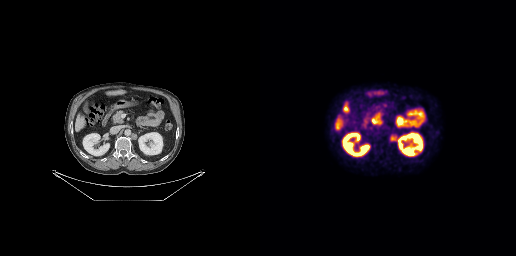
Coordinates are pixels of the whole 516×256 image, on the PET (right) panel. PSMA-avid tumor lesion bounding box (x1, y1, x2, y2): x1=390 y1=135 x2=396 y2=140.